Paired axial CT (left) and PSMA PET (right), [18F]PSMA-1007 tracer.
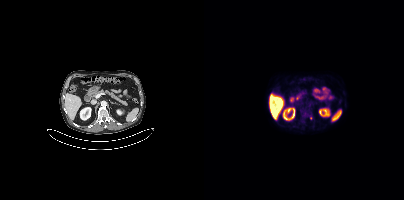
Coordinates are pixels of the whole 404×200 image, on the PET (right) panel. PSMA-avid tumor lesion bounding boxes:
| # | x0 | y0 | x1 | y1 |
|---|---|---|---|---|
| 1 | 302 | 112 | 306 | 116 |
Small PSMA-avid focus (2 to 4 PET voxels across) near (center x, center y): (310, 118).